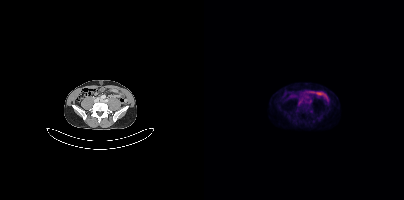
Two-panel axial: CT | PSMA PET, 18F-PSMA tracer. Acquired on Siemens Biograph mCT Flow 20.
Coordinates are pixels of the whole 404×200 image, on the PET (right) panel. PSMA-avid tumor lesion bounding boxes:
| # | x0 | y0 | x1 | y1 |
|---|---|---|---|---|
| 1 | 309 | 109 | 313 | 113 |